- Two-panel axial: CT | PSMA PET, 18F-PSMA tracer
- the face region was removed for patient privacy by blanking a rectangle over the head
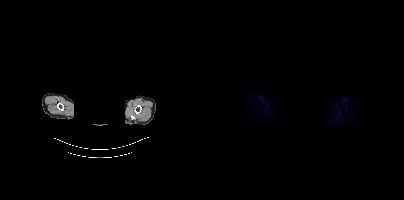
Findings: This slice has no annotated PSMA-avid lesion.